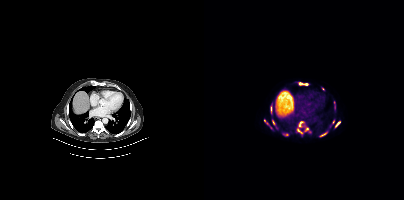
{"modality":"PSMA PET/CT","view":"axial","tracer":"[18F]PSMA-1007","image_size":[404,200],"boxes_on":"pet_panel","coord_format":"x0,y0,x1,y1","partial":true,"lesion_bboxes":[[335,121,340,127],[299,121,303,126],[297,129,302,133],[320,133,326,136],[299,83,303,84]],"small_foci_centers":[[273,122],[307,128],[306,84],[333,122]]}